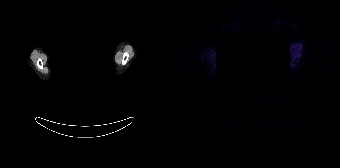
Negative for PSMA-avid disease on this slice.
de-identification: privacy mask over head | modality: PSMA PET/CT | tracer: 68Ga-PSMA | view: axial